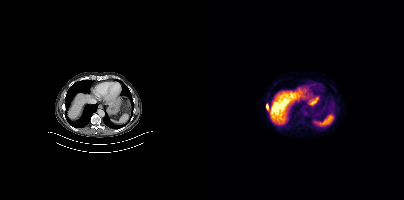
Coordinates are pixels of the whole 404×200 image, on the PET (right) panel. PSMA-avid tumor lesion bounding box (x0, y0)-(x1, y1): (266, 104)-(268, 109).
modality: PSMA PET/CT | tracer: 18F | view: axial